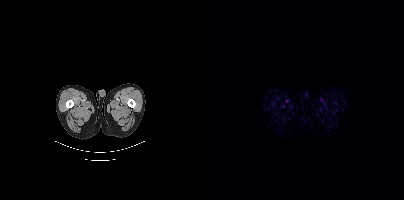
{"modality":"PSMA PET/CT","view":"axial","tracer":"[18F]PSMA-1007","image_size":[404,200],"boxes_on":"pet_panel","coord_format":"x0,y0,x1,y1","psma_avid_lesions":false}